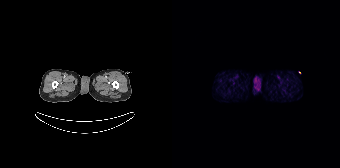
{"modality":"PSMA PET/CT","view":"axial","tracer":"68Ga","image_size":[340,168],"boxes_on":"pet_panel","coord_format":"x0,y0,x1,y1","psma_avid_lesions":false}